modality: PSMA PET/CT | tracer: [68Ga]Ga-PSMA-11 | view: axial | PET matrix: 200×200
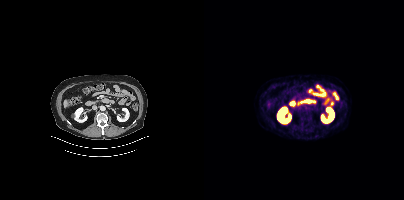
Negative for PSMA-avid disease on this slice.